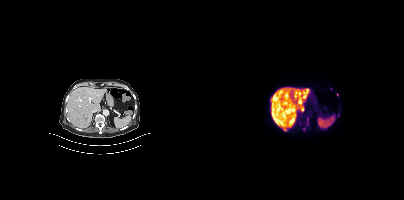
{"modality":"PSMA PET/CT","view":"axial","tracer":"18F-PSMA","image_size":[404,200],"boxes_on":"pet_panel","coord_format":"x0,y0,x1,y1","partial":true,"lesion_bboxes":[[277,108,290,114],[272,113,276,119],[305,88,309,91]],"small_foci_centers":[[284,129]]}